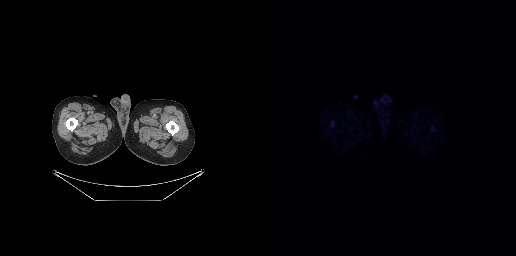
modality: PSMA PET/CT | tracer: [18F]PSMA-1007 | view: axial | PET matrix: 256×256
This slice has no annotated PSMA-avid lesion.